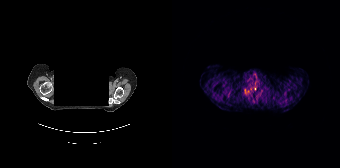
de-identification: privacy mask over head | modality: PSMA PET/CT | tracer: 68Ga-PSMA | view: axial | PET matrix: 168×168
Only PSMA-avid lesion pieces thinner than 2 PET voxels on this slice (not listed).